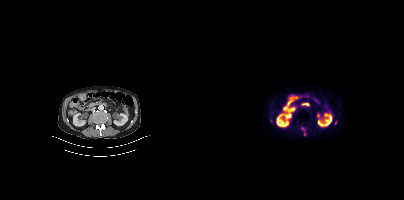
{"modality":"PSMA PET/CT","view":"axial","tracer":"18F","image_size":[404,200],"boxes_on":"pet_panel","coord_format":"x0,y0,x1,y1","lesion_bboxes":[],"small_foci_centers":[[302,128]]}